Technique: Paired axial CT (left) and PSMA PET (right), 68Ga-PSMA tracer. slice 83 of 195. PET matrix 168×168, 4.1 mm in-plane voxel size.
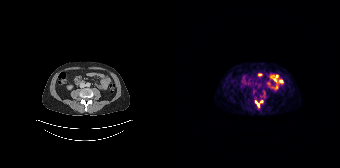
Findings: Coordinates are pixels of the whole 340×168 image, on the PET (right) panel. PSMA-avid tumor lesion bounding box (x0, y0)-(x1, y1): (255, 101)-(259, 106). Small PSMA-avid focus (2 to 4 PET voxels across) near (center x, center y): (261, 101).